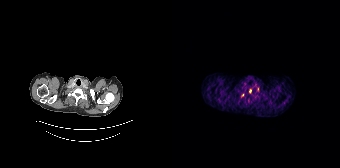
Two-panel axial: CT | PSMA PET, 68Ga tracer. Slice position z = -360 mm. Coordinates are pixels of the whole 340×168 image, on the PET (right) panel. (showing 1 of 3 foci) Small PSMA-avid focus (2 to 4 PET voxels across) near (center x, center y): (250, 91).